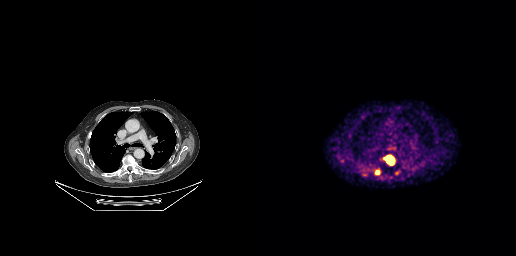
Technique: Two-panel axial: CT | PSMA PET, 68Ga-PSMA tracer. slice position z = -267 mm.
Findings: Coordinates are pixels of the whole 516×256 image, on the PET (right) panel. PSMA-avid tumor lesion bounding boxes (x0,y0,x1,y1): [382,155,394,164], [374,169,380,175], [394,171,398,175], [362,173,366,176].